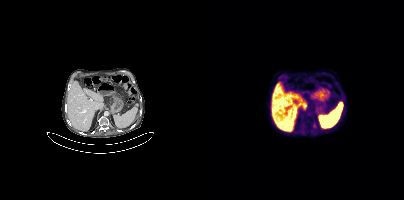
{"modality":"PSMA PET/CT","view":"axial","tracer":"[18F]PSMA-1007","image_size":[404,200],"boxes_on":"pet_panel","coord_format":"x0,y0,x1,y1","lesion_bboxes":[[313,123,316,128]]}